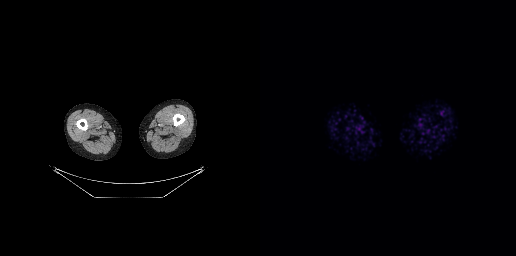
{"modality":"PSMA PET/CT","view":"axial","tracer":"68Ga","image_size":[516,256],"boxes_on":"pet_panel","coord_format":"x0,y0,x1,y1","psma_avid_lesions":false}